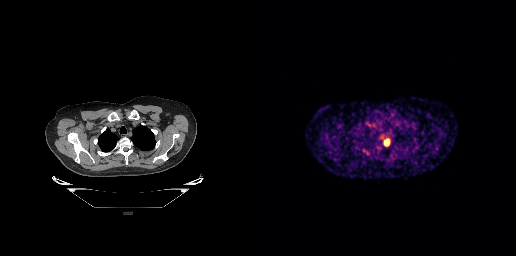
Left: CT. Right: PSMA PET, same axial level, 68Ga tracer. PET matrix 256×256, 2.7 mm in-plane voxel size. Coordinates are pixels of the whole 516×256 image, on the PET (right) panel. PSMA-avid tumor lesion bounding box (x0,y0,x1,y1): [384,139,389,145].